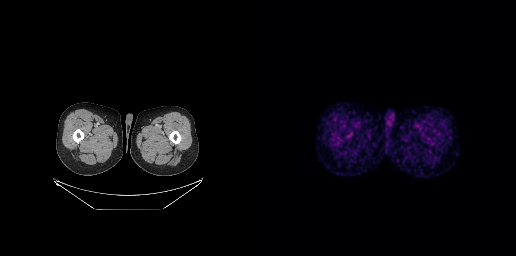
This slice has no annotated PSMA-avid lesion.
modality: PSMA PET/CT | tracer: 18F | view: axial